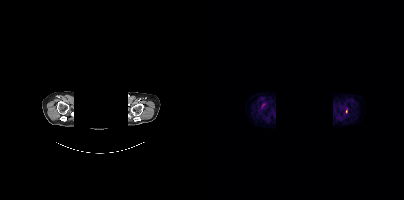
The face region was removed for patient privacy by blanking a rectangle over the head.
Coordinates are pixels of the whole 404×200 image, on the PET (right) panel. Small PSMA-avid focus (2 to 4 PET voxels across) near (center x, center y): (346, 111).